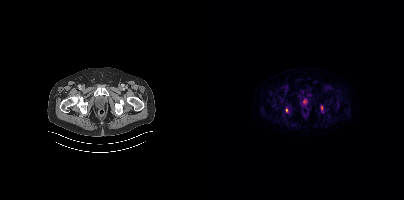
Findings: Coordinates are pixels of the whole 404×200 image, on the PET (right) panel. Small PSMA-avid foci (2 to 4 PET voxels across) near (center x, center y): (321, 107); (286, 109).
Technique: Left: CT. Right: PSMA PET, same axial level, [18F]PSMA-1007 tracer. slice position z = -868 mm.